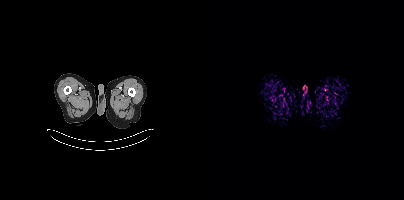
modality: PSMA PET/CT | tracer: 18F | view: axial | PET matrix: 200×200
No PSMA-avid tumor lesions on this slice.